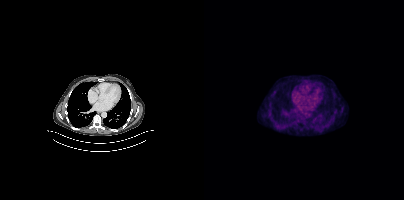
This slice has no annotated PSMA-avid lesion.